Left: CT. Right: PSMA PET, same axial level, [18F]PSMA-1007 tracer. Slice position z = -677 mm.
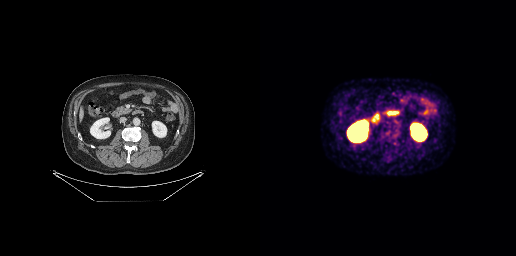
Negative for PSMA-avid disease on this slice.